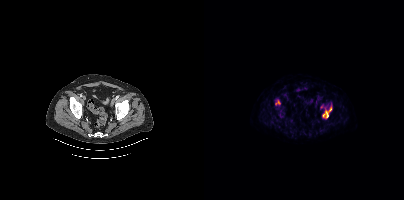
Technique: Left: CT. Right: PSMA PET, same axial level, 18F tracer. slice position z = -903 mm. PET matrix 200×200, 4.1 mm in-plane voxel size.
Findings: Coordinates are pixels of the whole 404×200 image, on the PET (right) panel. (showing 2 of 3 foci) PSMA-avid tumor lesion bounding boxes (x0, y0)-(x1, y1): (322, 106)-(331, 118) / (275, 100)-(280, 104).